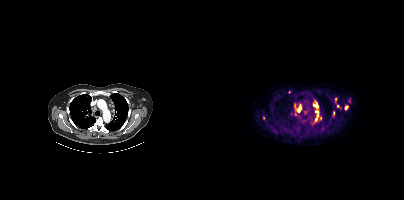
Two-panel axial: CT | PSMA PET, 18F-PSMA tracer. Acquired on Siemens Biograph mCT Flow 20. Slice 338 of 448.
Coordinates are pixels of the whole 404×200 image, on the PET (right) panel. PSMA-avid tumor lesion bounding boxes (partial; 1 more focus not listed):
| # | x0 | y0 | x1 | y1 |
|---|---|---|---|---|
| 1 | 311 | 109 | 321 | 124 |
| 2 | 294 | 104 | 300 | 115 |
| 3 | 313 | 100 | 318 | 107 |
| 4 | 332 | 111 | 334 | 117 |
| 5 | 337 | 105 | 341 | 109 |
| 6 | 335 | 97 | 337 | 101 |
Small PSMA-avid foci (2 to 4 PET voxels across) near (center x, center y): (346, 107); (289, 92); (263, 118); (305, 112).